Two-panel axial: CT | PSMA PET, 18F tracer. Slice position z = -904 mm. PET matrix 200×200, 4.1 mm in-plane voxel size.
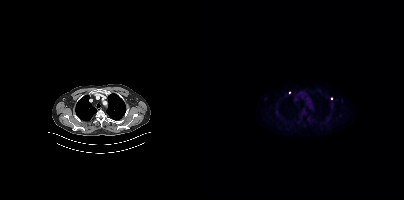
Coordinates are pixels of the whole 404×200 image, on the PET (right) panel. Small PSMA-avid foci (2 to 4 PET voxels across) near (center x, center y): (289, 92) / (331, 98).